Two-panel axial: CT | PSMA PET, 18F tracer. Acquired on Siemens Biograph mCT Flow 20. Slice position z = -847 mm. PET matrix 200×200, 4.1 mm in-plane voxel size.
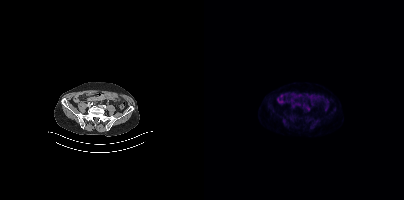
No tumor lesions annotated on this slice.